modality: PSMA PET/CT | tracer: [18F]PSMA-1007 | view: axial | PET matrix: 200×200
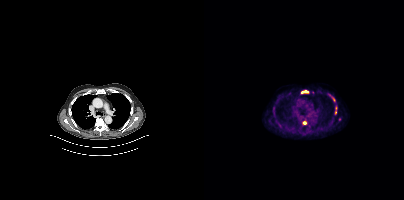
Coordinates are pixels of the whole 404×200 image, on the PET (right) panel. (showing 3 of 5 foci) PSMA-avid tumor lesion bounding boxes (x0,y0,x1,y1): [301,90,308,93], [302,121,306,124]. Small PSMA-avid focus (2 to 4 PET voxels across) near (center x, center y): (335, 112).